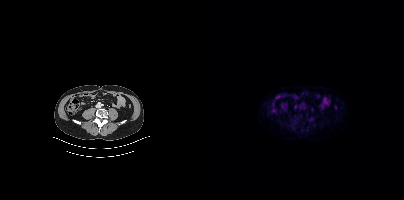
No PSMA-avid tumor lesions on this slice.